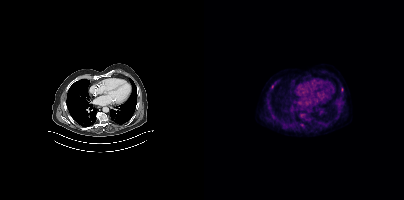
Coordinates are pixels of the whole 404×200 image, on the PET (right) panel. (showing 2 of 3 foci) Small PSMA-avid foci (2 to 4 PET voxels across) near (center x, center y): (272, 86) | (341, 89). Left: CT. Right: PSMA PET, same axial level, [18F]PSMA-1007 tracer. Slice position z = -1068 mm. PET matrix 200×200, 4.1 mm in-plane voxel size.